- Left: CT. Right: PSMA PET, same axial level, [18F]PSMA-1007 tracer
- acquired on Siemens Biograph mCT Flow 20
- slice 25 of 344
- PET matrix 200×200, 4.1 mm in-plane voxel size
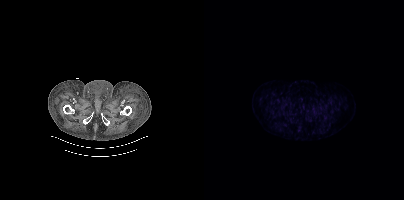
Findings: No PSMA-avid tumor lesions on this slice.